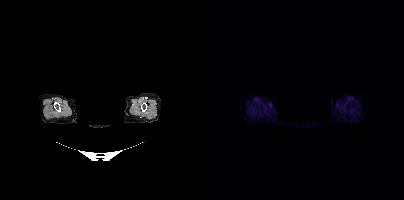
Left: CT. Right: PSMA PET, same axial level, 18F tracer. PET matrix 200×200, 4.1 mm in-plane voxel size. An anonymization step blacked out a rectangle over the head in this scan. No tumor lesions annotated on this slice.